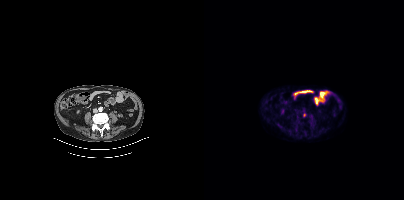
Coordinates are pixels of the whole 404×200 image, on the PET (right) panel. Small PSMA-avid focus (2 to 4 PET voxels across) near (center x, center y): (279, 125).